Two-panel axial: CT | PSMA PET, 18F-PSMA tracer. Acquired on Siemens Biograph mCT Flow 20.
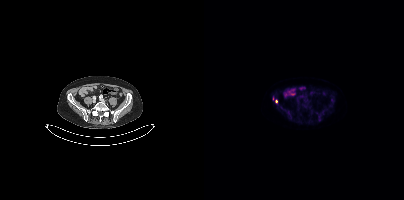
Coordinates are pixels of the whole 404×200 image, on the PET (right) panel. (showing 1 of 2 foci) Small PSMA-avid focus (2 to 4 PET voxels across) near (center x, center y): (276, 101).